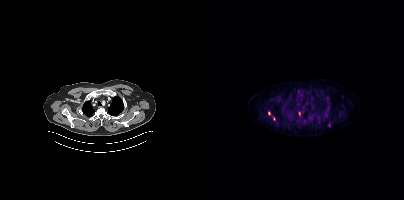
{"modality":"PSMA PET/CT","view":"axial","tracer":"18F","image_size":[404,200],"boxes_on":"pet_panel","coord_format":"x0,y0,x1,y1","lesion_bboxes":[],"small_foci_centers":[[329,124],[299,113],[274,118],[269,113]]}